modality: PSMA PET/CT | tracer: [18F]PSMA-1007 | view: axial | PET matrix: 200×200
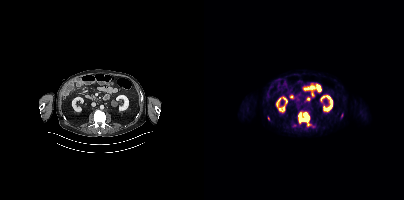
Coordinates are pixels of the whole 404×200 image, on the PET (right) panel. PSMA-avid tumor lesion bounding box (x1, y1, x2, y2): x1=298 y1=112 x2=309 y2=125. Small PSMA-avid foci (2 to 4 PET voxels across) near (center x, center y): (342, 115) | (268, 118).